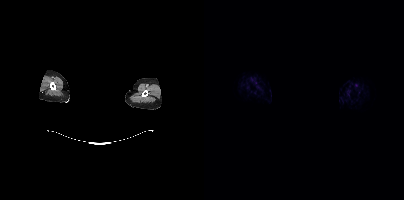
No PSMA-avid tumor lesions on this slice.
Head region blanked for anonymization (face removed).